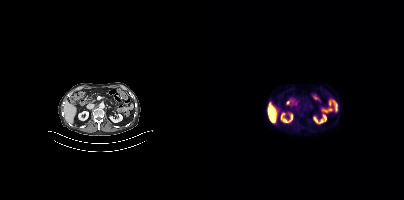
- Two-panel axial: CT | PSMA PET, 18F-PSMA tracer
- slice position z = -708 mm
Findings: No tumor lesions annotated on this slice.